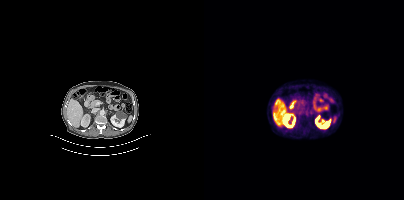
Negative for PSMA-avid disease on this slice.